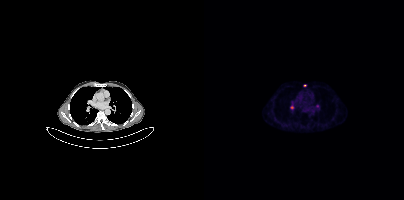
Left: CT. Right: PSMA PET, same axial level, 68Ga tracer. Coordinates are pixels of the whole 404×200 image, on the PET (right) panel. (showing 2 of 3 foci) Small PSMA-avid foci (2 to 4 PET voxels across) near (center x, center y): (291, 107) | (305, 85).